Two-panel axial: CT | PSMA PET, 18F-PSMA tracer. Head region blanked for anonymization (face removed).
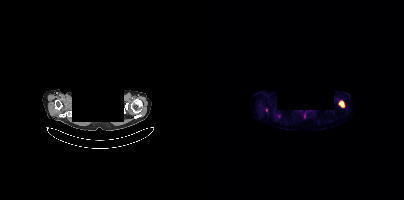
Coordinates are pixels of the whole 404×200 image, on the PET (right) panel. PSMA-avid tumor lesion bounding box (x0, y0)-(x1, y1): (338, 100)-(344, 107).